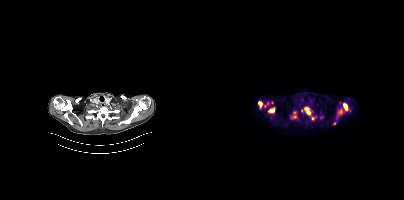
{"modality":"PSMA PET/CT","view":"axial","tracer":"18F","image_size":[404,200],"boxes_on":"pet_panel","coord_format":"x0,y0,x1,y1","partial":true,"lesion_bboxes":[[305,107,310,115],[343,103,347,110],[337,109,342,114],[268,108,274,112],[258,101,262,108],[311,117,316,120],[290,115,292,119]],"small_foci_centers":[[294,112],[321,117],[334,123],[267,103],[295,116]]}